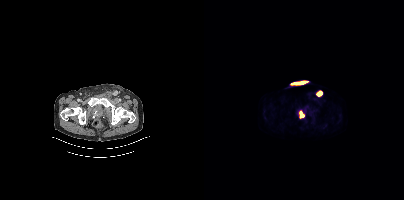
Coordinates are pixels of the whole 404×200 image, on the PET (right) panel. PSMA-avid tumor lesion bounding boxes (x0,y0,x1,y1): [316,90,322,96], [299,111,304,118]. Paired axial CT (left) and PSMA PET (right), 18F tracer.